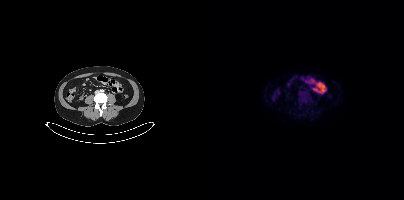
This slice has no annotated PSMA-avid lesion.
modality: PSMA PET/CT | tracer: [18F]PSMA-1007 | view: axial | PET matrix: 200×200